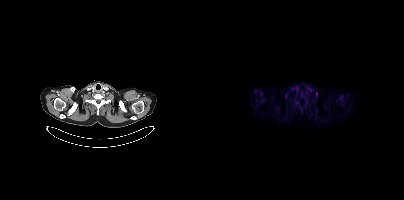
Coordinates are pixels of the whole 404×200 image, on the PET (right) panel. (showing 1 of 2 foci) PSMA-avid tumor lesion bounding box (x0, y0)-(x1, y1): (316, 92)-(317, 96).